Paired axial CT (left) and PSMA PET (right), [18F]PSMA-1007 tracer. Acquired on Siemens Biograph mCT Flow 20. Slice 248 of 963.
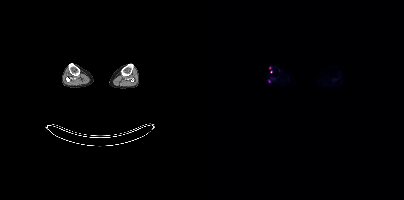
Coordinates are pixels of the whole 404×200 image, on the PET (right) panel. (showing 1 of 3 foci) Small PSMA-avid focus (2 to 4 PET voxels across) near (center x, center y): (269, 81).